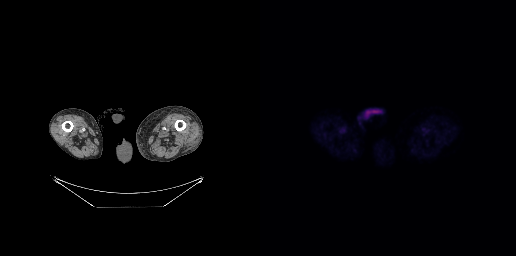
No PSMA-avid tumor lesions on this slice.
modality: PSMA PET/CT | tracer: 18F-PSMA | view: axial | PET matrix: 256×256